Technique: Two-panel axial: CT | PSMA PET, 18F-PSMA tracer.
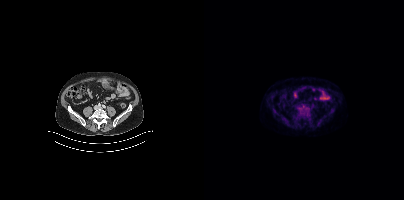
Findings: This slice has no annotated PSMA-avid lesion.